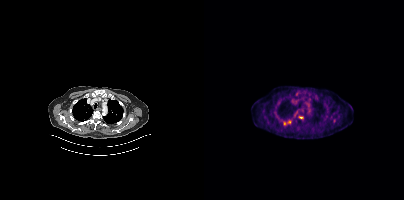
Coordinates are pixels of the whole 404×200 image, on the PET (right) panel. PSMA-avid tumor lesion bounding boxes:
| # | x0 | y0 | x1 | y1 |
|---|---|---|---|---|
| 1 | 299 | 116 | 303 | 118 |
Small PSMA-avid foci (2 to 4 PET voxels across) near (center x, center y): (289, 121); (284, 122).
Two-panel axial: CT | PSMA PET, 18F-PSMA tracer. Acquired on Siemens Biograph mCT Flow 20.